Technique: Left: CT. Right: PSMA PET, same axial level, [68Ga]Ga-PSMA-11 tracer. slice position z = -1690 mm.
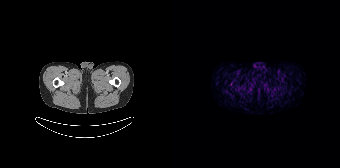
Findings: This slice has no annotated PSMA-avid lesion.